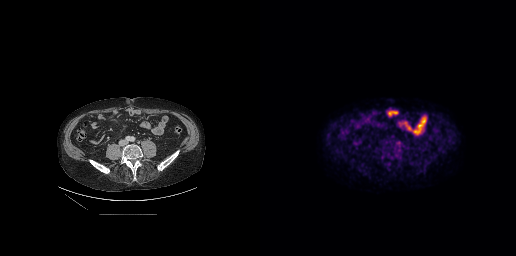
{"modality":"PSMA PET/CT","view":"axial","tracer":"18F","image_size":[516,256],"boxes_on":"pet_panel","coord_format":"x0,y0,x1,y1","lesion_bboxes":[[395,140,401,146]]}